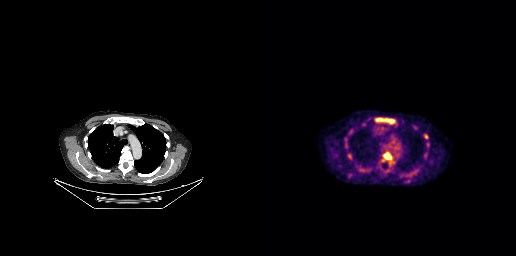
Coordinates are pixels of the whole 516×256 image, on the PET (right) panel. PSMA-avid tumor lesion bounding boxes (x1, y1, x2, y2): x1=376 y1=118 x2=394 y2=123 / x1=383 y1=152 x2=391 y2=159.